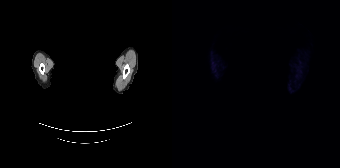
Two-panel axial: CT | PSMA PET, 18F tracer. Privacy masking over the head, with the pixels inside a rectangle set to black. No tumor lesions annotated on this slice.